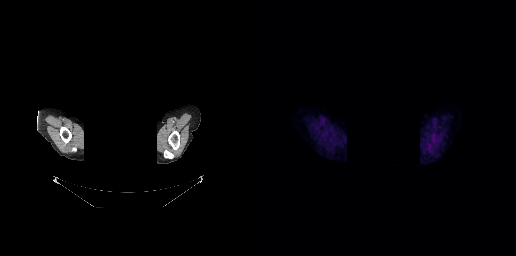
- an anonymization step blacked out a rectangle over the head in this scan
- Two-panel axial: CT | PSMA PET, 18F tracer
- PET matrix 256×256, 2.7 mm in-plane voxel size
Findings: Negative for PSMA-avid disease on this slice.